Paired axial CT (left) and PSMA PET (right), 18F-PSMA tracer. Slice 288 of 427. PET matrix 200×200, 4.1 mm in-plane voxel size.
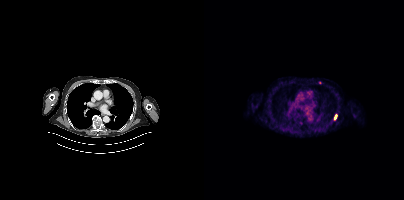
Coordinates are pixels of the whole 404×200 image, on the PET (right) panel. PSMA-avid tumor lesion bounding box (x1, y1, x2, y2): x1=334 y1=114 x2=336 y2=119.